Privacy masking over the head, with the pixels inside a rectangle set to black. Two-panel axial: CT | PSMA PET, 18F tracer. Acquired on Siemens Biograph mCT Flow 20.
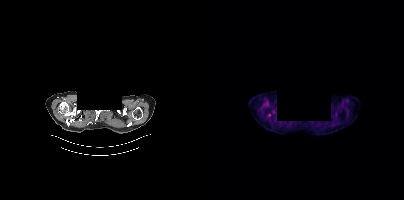
Only PSMA-avid lesion pieces thinner than 2 PET voxels on this slice (not listed).